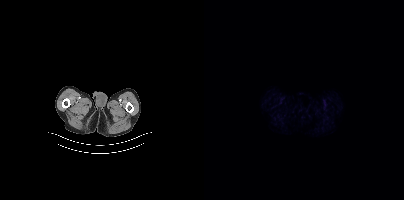
{"image_size":[404,200],"boxes_on":"pet_panel","coord_format":"x0,y0,x1,y1","psma_avid_lesions":false,"modality":"PSMA PET/CT","view":"axial","tracer":"18F-PSMA"}